- Left: CT. Right: PSMA PET, same axial level, 68Ga tracer
- slice 171 of 409
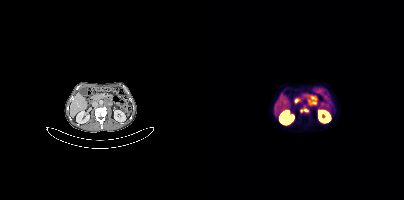
Findings: Coordinates are pixels of the whole 404×200 image, on the PET (right) panel. PSMA-avid tumor lesion bounding boxes (x0,y0,x1,y1): [307,95,317,105] [301,107,309,113].